Two-panel axial: CT | PSMA PET, [18F]PSMA-1007 tracer. Acquired on Siemens Biograph mCT Flow 20. PET matrix 200×200, 4.1 mm in-plane voxel size.
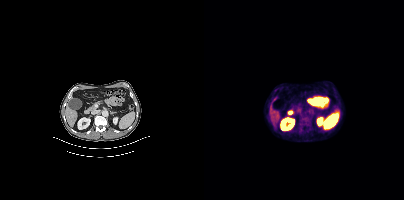
Coordinates are pixels of the whole 404×200 image, on the PET (right) panel. PSMA-avid tumor lesion bounding boxes:
| # | x0 | y0 | x1 | y1 |
|---|---|---|---|---|
| 1 | 299 | 115 | 310 | 126 |